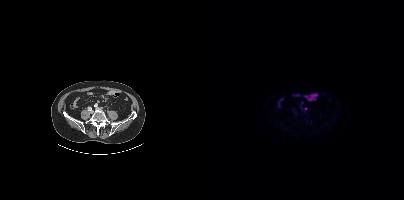
Left: CT. Right: PSMA PET, same axial level, 18F-PSMA tracer. Acquired on Siemens Biograph mCT Flow 20. PET matrix 200×200, 4.1 mm in-plane voxel size. Coordinates are pixels of the whole 404×200 image, on the PET (right) panel. Small PSMA-avid focus (2 to 4 PET voxels across) near (center x, center y): (305, 108).